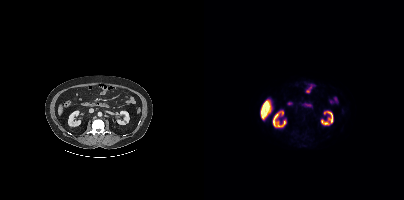
Findings: This slice has no annotated PSMA-avid lesion.
Technique: Two-panel axial: CT | PSMA PET, 18F tracer. slice position z = -1234 mm. PET matrix 200×200, 4.1 mm in-plane voxel size.